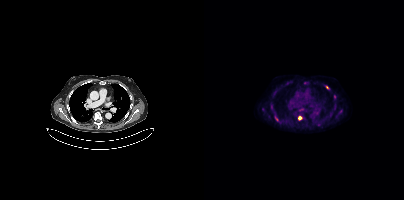
Coordinates are pixels of the whole 404×200 image, on the PET (right) panel. PSMA-avid tumor lesion bounding box (x0,y0,x1,y1): [275,116,278,120]. Small PSMA-avid foci (2 to 4 PET voxels across) near (center x, center y): (299, 117) (327, 87) (334, 96).
modality: PSMA PET/CT | tracer: 18F-PSMA | view: axial | PET matrix: 200×200